Two-panel axial: CT | PSMA PET, 18F tracer. Acquired on Siemens Biograph mCT Flow 20. Slice position z = -1452 mm. PET matrix 200×200, 4.1 mm in-plane voxel size.
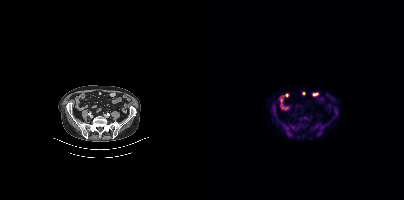
Coordinates are pixels of the whole 404×200 image, on the PET (right) panel. (showing 2 of 3 foci) PSMA-avid tumor lesion bounding boxes (x0, y0)-(x1, y1): (301, 117)-(307, 119) / (334, 107)-(335, 111).